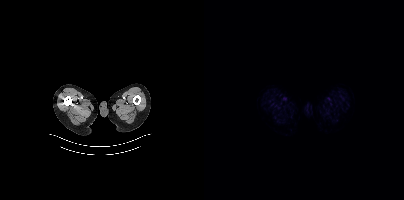
No PSMA-avid tumor lesions on this slice. Paired axial CT (left) and PSMA PET (right), 18F-PSMA tracer. Acquired on Siemens Biograph mCT Flow 20. PET matrix 200×200, 4.1 mm in-plane voxel size.